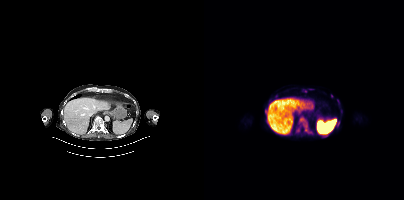
{"modality":"PSMA PET/CT","view":"axial","tracer":"18F","image_size":[404,200],"boxes_on":"pet_panel","coord_format":"x0,y0,x1,y1","lesion_bboxes":[[299,116,312,134],[296,126,300,132],[336,123,339,127],[308,88,313,90],[321,135,326,137],[274,95,277,99]],"small_foci_centers":[[332,95],[341,111],[305,91],[265,111],[337,100]]}